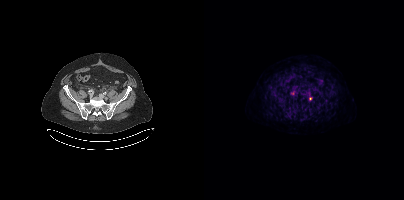
{"image_size":[404,200],"boxes_on":"pet_panel","coord_format":"x0,y0,x1,y1","lesion_bboxes":[],"small_foci_centers":[[310,98]],"modality":"PSMA PET/CT","view":"axial","tracer":"[18F]PSMA-1007"}